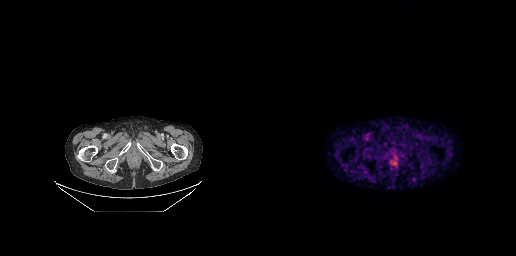
Two-panel axial: CT | PSMA PET, [68Ga]Ga-PSMA-11 tracer. This slice has no annotated PSMA-avid lesion.